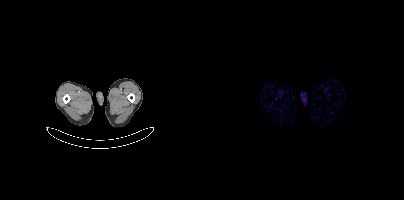
{"modality":"PSMA PET/CT","view":"axial","tracer":"[68Ga]Ga-PSMA-11","image_size":[404,200],"boxes_on":"pet_panel","coord_format":"x0,y0,x1,y1","psma_avid_lesions":false}